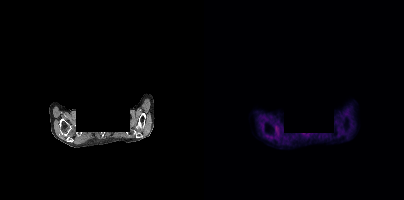
A rectangle over the head was blacked out to remove identifiable facial features.
Negative for PSMA-avid disease on this slice.